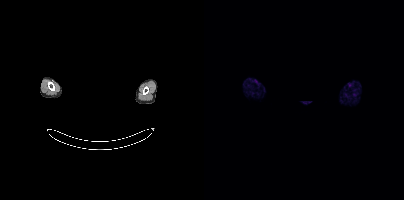
{"modality":"PSMA PET/CT","view":"axial","tracer":"68Ga-PSMA","image_size":[404,200],"boxes_on":"pet_panel","coord_format":"x0,y0,x1,y1","de-identification":"head region blacked out before release","psma_avid_lesions":false}